Technique: Two-panel axial: CT | PSMA PET, 18F-PSMA tracer. PET matrix 200×200, 4.1 mm in-plane voxel size.
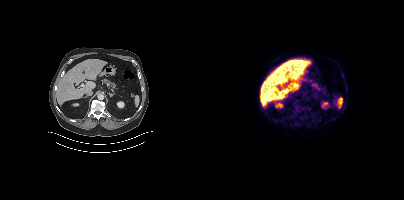
Findings: No PSMA-avid tumor lesions on this slice.